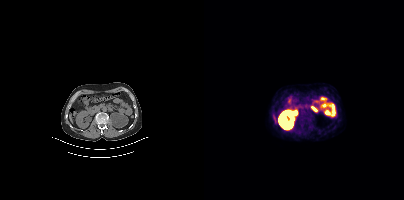
This slice has no annotated PSMA-avid lesion.